- Left: CT. Right: PSMA PET, same axial level, 18F-PSMA tracer
- slice 3 of 403
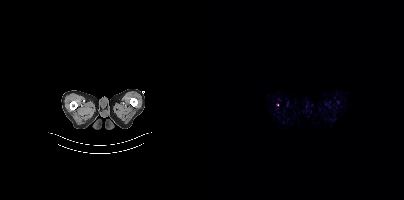
Findings: Only PSMA-avid lesion pieces thinner than 2 PET voxels on this slice (not listed).